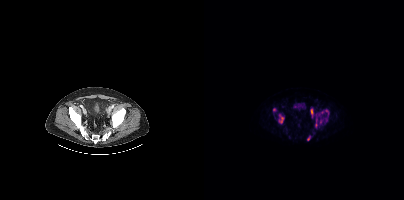
Coordinates are pixels of the whole 404×200 image, on the PET (right) panel. (showing 8 of 10 foci) PSMA-avid tumor lesion bounding boxes (x1, y1, x2, y2): x1=279 y1=115 x2=283 y2=123; x1=315 y1=118 x2=317 y2=127; x1=307 y1=136 x2=310 y2=140; x1=325 y1=109 x2=328 y2=114. Small PSMA-avid foci (2 to 4 PET voxels across) near (center x, center y): (322, 112); (320, 121); (274, 109); (326, 120).